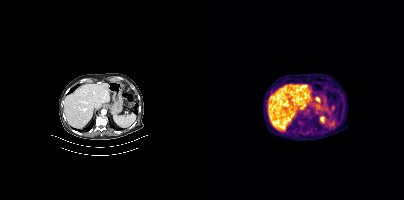
Negative for PSMA-avid disease on this slice. Two-panel axial: CT | PSMA PET, 18F tracer. Slice position z = -1124 mm.